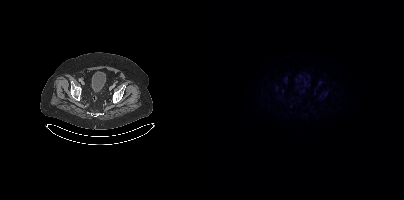
Two-panel axial: CT | PSMA PET, [18F]PSMA-1007 tracer. Acquired on Siemens Biograph mCT Flow 20. Slice position z = -799 mm. PET matrix 200×200, 4.1 mm in-plane voxel size. Negative for PSMA-avid disease on this slice.